- Left: CT. Right: PSMA PET, same axial level, [18F]PSMA-1007 tracer
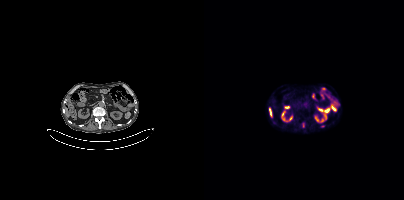
Findings: Coordinates are pixels of the whole 404×200 image, on the PET (right) panel. (showing 2 of 3 foci) Small PSMA-avid foci (2 to 4 PET voxels across) near (center x, center y): (322, 126) | (338, 104).